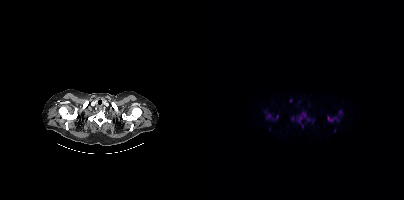
Findings: Coordinates are pixels of the whole 404×200 image, on the PET (right) panel. PSMA-avid tumor lesion bounding boxes (x0, y0)-(x1, y1): (266, 113)-(278, 120) | (298, 112)-(306, 122) | (327, 116)-(338, 121). Small PSMA-avid foci (2 to 4 PET voxels across) near (center x, center y): (340, 112) | (290, 100) | (292, 118) | (307, 119) | (302, 126) | (265, 111) | (334, 130).
Technique: Paired axial CT (left) and PSMA PET (right), 18F tracer. acquired on Siemens Biograph mCT Flow 20. slice 350 of 423. PET matrix 200×200, 4.1 mm in-plane voxel size.